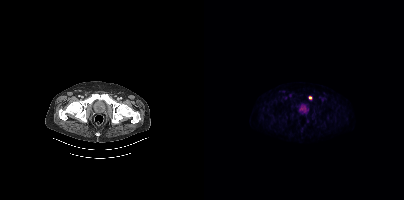
Left: CT. Right: PSMA PET, same axial level, 18F-PSMA tracer. Slice position z = -1426 mm. Coordinates are pixels of the whole 404×200 image, on the PET (right) panel. Small PSMA-avid focus (2 to 4 PET voxels across) near (center x, center y): (310, 97).